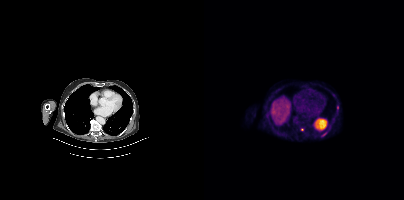
- Left: CT. Right: PSMA PET, same axial level, 18F-PSMA tracer
- acquired on Siemens Biograph mCT Flow 20
Findings: Coordinates are pixels of the whole 404×200 image, on the PET (right) panel. (showing 1 of 2 foci) Small PSMA-avid focus (2 to 4 PET voxels across) near (center x, center y): (302, 129).